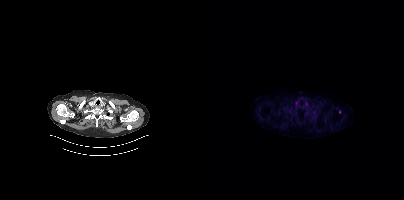
{"modality":"PSMA PET/CT","view":"axial","tracer":"18F-PSMA","image_size":[404,200],"boxes_on":"pet_panel","coord_format":"x0,y0,x1,y1","lesion_bboxes":[],"small_foci_centers":[[339,111]]}